- the face region was removed for patient privacy by blanking a rectangle over the head
- Paired axial CT (left) and PSMA PET (right), 18F tracer
- slice 416 of 454
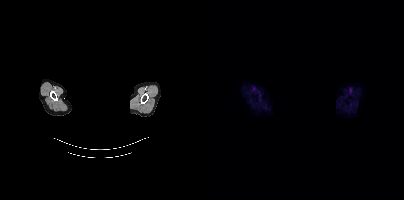
Findings: No tumor lesions annotated on this slice.